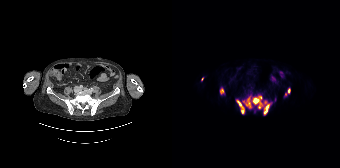
Coordinates are pixels of the whole 340×168 image, on the PET (right) panel. PSMA-avid tumor lesion bounding boxes:
| # | x0 | y0 | x1 | y1 |
|---|---|---|---|---|
| 1 | 242 | 95 | 271 | 115 |
| 2 | 236 | 99 | 244 | 114 |
| 3 | 220 | 87 | 224 | 94 |
| 4 | 288 | 88 | 290 | 93 |
Small PSMA-avid foci (2 to 4 PET voxels across) near (center x, center y): (202, 78); (285, 94).
Left: CT. Right: PSMA PET, same axial level, 18F tracer. PET matrix 168×168, 4.1 mm in-plane voxel size.